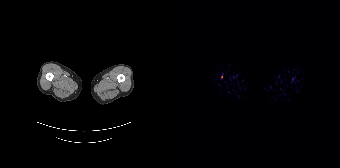
{"modality":"PSMA PET/CT","view":"axial","tracer":"[18F]PSMA-1007","image_size":[340,168],"boxes_on":"pet_panel","coord_format":"x0,y0,x1,y1","lesion_bboxes":[],"small_foci_centers":[[221,76]]}